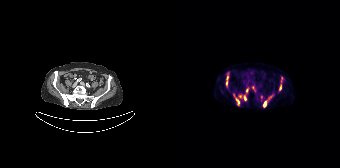
{"modality":"PSMA PET/CT","view":"axial","tracer":"[68Ga]Ga-PSMA-11","image_size":[340,168],"boxes_on":"pet_panel","coord_format":"x0,y0,x1,y1","partial":true,"lesion_bboxes":[[263,95,272,107],[226,72,228,86],[233,94,239,105],[243,95,246,100],[279,84,281,90],[246,88,248,92]],"small_foci_centers":[[240,96],[252,87],[261,96]]}